Privacy masking over the head, with the pixels inside a rectangle set to black. Paired axial CT (left) and PSMA PET (right), 68Ga tracer. Slice position z = -427 mm. PET matrix 200×200, 4.1 mm in-plane voxel size.
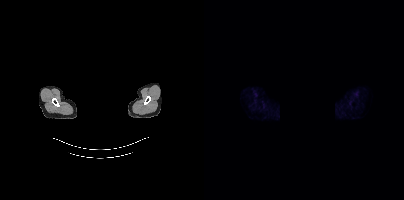
Negative for PSMA-avid disease on this slice.